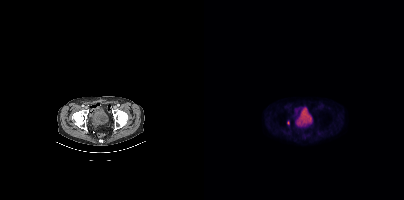
{"modality":"PSMA PET/CT","view":"axial","tracer":"18F-PSMA","image_size":[404,200],"boxes_on":"pet_panel","coord_format":"x0,y0,x1,y1","lesion_bboxes":[],"small_foci_centers":[[288,122]]}